Two-panel axial: CT | PSMA PET, 68Ga tracer. Slice position z = -940 mm. PET matrix 168×168, 4.1 mm in-plane voxel size.
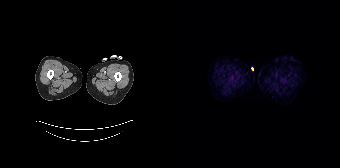
This slice has no annotated PSMA-avid lesion.